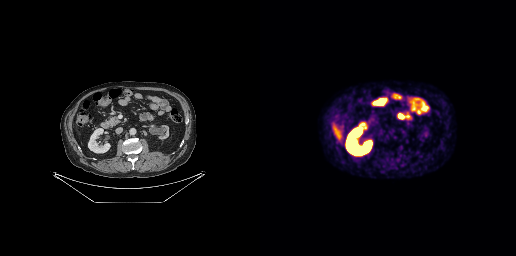
No tumor lesions annotated on this slice. Left: CT. Right: PSMA PET, same axial level, [18F]PSMA-1007 tracer. Slice 131 of 263.